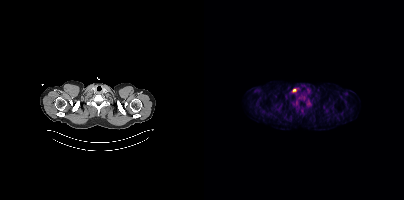
{"image_size":[404,200],"boxes_on":"pet_panel","coord_format":"x0,y0,x1,y1","lesion_bboxes":[],"small_foci_centers":[[294,90]],"modality":"PSMA PET/CT","view":"axial","tracer":"18F-PSMA"}